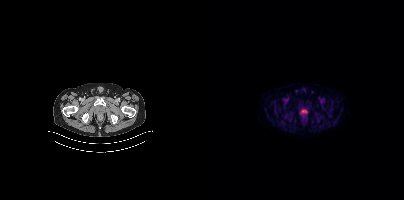
Two-panel axial: CT | PSMA PET, 18F-PSMA tracer. Slice position z = -902 mm. Only PSMA-avid lesion pieces thinner than 2 PET voxels on this slice (not listed).